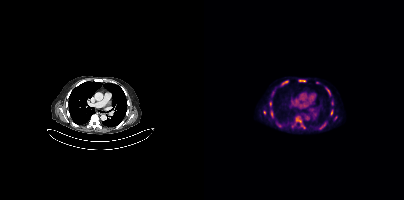
{"modality":"PSMA PET/CT","view":"axial","tracer":"[18F]PSMA-1007","image_size":[404,200],"boxes_on":"pet_panel","coord_format":"x0,y0,x1,y1","partial":true,"lesion_bboxes":[[282,80,288,85],[296,118,301,122],[299,80,305,81],[320,124,325,128],[301,125,305,128],[328,90,330,95],[271,111,272,116],[331,110,332,114]],"small_foci_centers":[[270,103],[264,112],[335,117]]}